Two-panel axial: CT | PSMA PET, 18F-PSMA tracer. Slice 258 of 367. PET matrix 200×200, 4.1 mm in-plane voxel size.
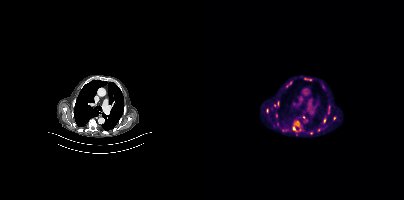
Coordinates are pixels of the whole 404×200 image, on the PET (right) panel. (showing 8 of 10 foci) PSMA-avid tumor lesion bounding boxes (x1, y1, x2, y2): x1=285 y1=82 x2=292 y2=88 | x1=274 y1=101 x2=279 y2=107 | x1=266 y1=108 x2=268 y2=113 | x1=323 y1=118 x2=325 y2=122 | x1=276 y1=113 x2=277 y2=117. Small PSMA-avid foci (2 to 4 PET voxels across) near (center x, center y): (296, 123) | (294, 128) | (334, 118).